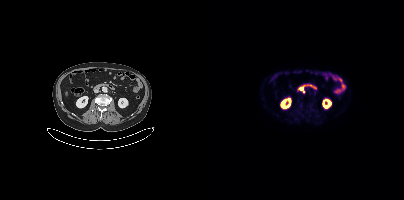
Negative for PSMA-avid disease on this slice.